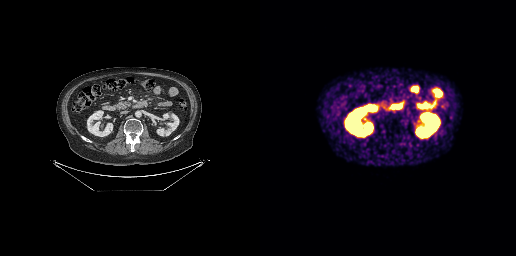
Two-panel axial: CT | PSMA PET, [68Ga]Ga-PSMA-11 tracer. Acquired on GE Discovery 690. Slice 126 of 263. PET matrix 256×256, 2.7 mm in-plane voxel size. No tumor lesions annotated on this slice.